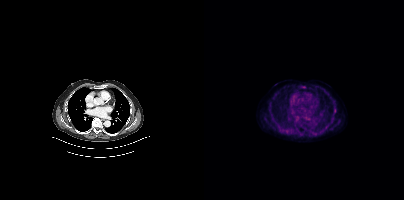
This slice has no annotated PSMA-avid lesion.